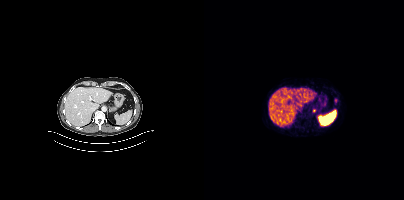
{"modality":"PSMA PET/CT","view":"axial","tracer":"68Ga","image_size":[404,200],"boxes_on":"pet_panel","coord_format":"x0,y0,x1,y1","lesion_bboxes":[],"small_foci_centers":[[314,110]]}